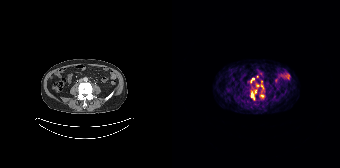
Coordinates are pixels of the whole 340×168 image, on the PET (right) panel. (showing 4 of 6 foci) PSMA-avid tumor lesion bounding box (x0,y0,x1,y1): [251,90,256,100]. Small PSMA-avid foci (2 to 4 PET voxels across) near (center x, center y): (261, 95) (262, 86) (257, 85).
modality: PSMA PET/CT | tracer: [68Ga]Ga-PSMA-11 | view: axial | PET matrix: 168×168